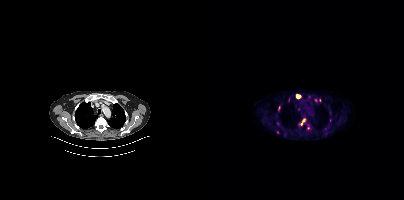
- Two-panel axial: CT | PSMA PET, [18F]PSMA-1007 tracer
Findings: Coordinates are pixels of the whole 404×200 image, on the PET (right) panel. (showing 3 of 4 foci) PSMA-avid tumor lesion bounding boxes (x0, y0)-(x1, y1): (299, 118)-(305, 125) | (296, 94)-(300, 98). Small PSMA-avid focus (2 to 4 PET voxels across) near (center x, center y): (308, 128).